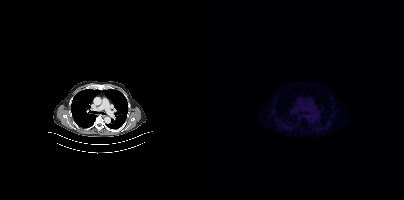
- Left: CT. Right: PSMA PET, same axial level, [18F]PSMA-1007 tracer
- acquired on Siemens Biograph mCT Flow 20
- slice 294 of 411
- PET matrix 200×200, 4.1 mm in-plane voxel size
Findings: No PSMA-avid tumor lesions on this slice.